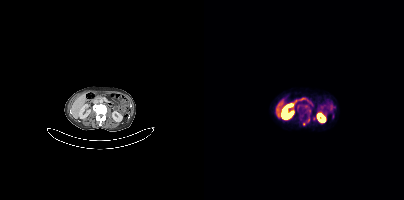
Coordinates are pixels of the whole 404×200 image, on the PET (right) panel. (showing 3 of 5 foci) PSMA-avid tumor lesion bounding box (x1, y1, x2, y2): x1=307 y1=117 x2=309 y2=122. Small PSMA-avid foci (2 to 4 PET voxels across) near (center x, center y): (303, 124); (313, 118).